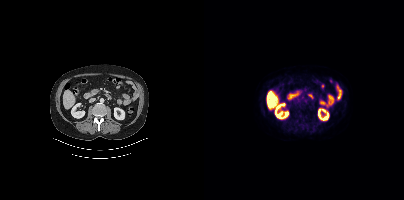
Left: CT. Right: PSMA PET, same axial level, 18F-PSMA tracer. Acquired on Siemens Biograph mCT Flow 20. Coordinates are pixels of the whole 404×200 image, on the PET (right) panel. (showing 4 of 5 foci) PSMA-avid tumor lesion bounding boxes (x1, y1, x2, y2): x1=299 y1=102 x2=306 y2=107 | x1=299 y1=114 x2=303 y2=117. Small PSMA-avid foci (2 to 4 PET voxels across) near (center x, center y): (297, 120) | (306, 117).